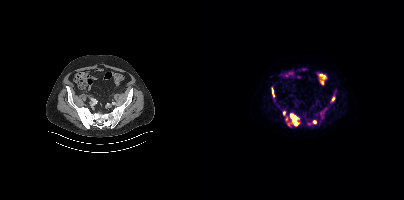
Findings: Coordinates are pixels of the whole 404×200 image, on the PET (right) panel. (showing 5 of 6 foci) PSMA-avid tumor lesion bounding boxes (x0,y0,x1,y1): [283,111,299,126]; [313,120,317,123]; [272,88,275,97]; [319,119,321,123]; [332,97,334,101].
Technique: Paired axial CT (left) and PSMA PET (right), 18F-PSMA tracer. acquired on Siemens Biograph mCT Flow 20. slice position z = -762 mm.